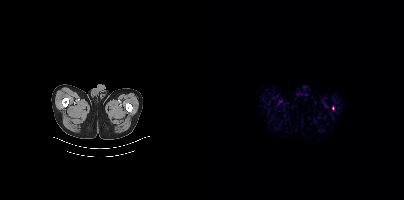
Two-panel axial: CT | PSMA PET, 18F-PSMA tracer. Negative for PSMA-avid disease on this slice.